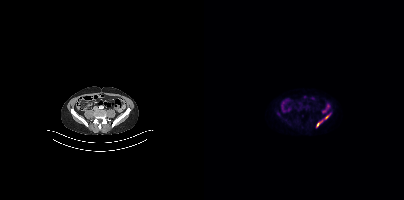
Paired axial CT (left) and PSMA PET (right), 18F-PSMA tracer. Coordinates are pixels of the whole 404×200 image, on the PET (right) panel. PSMA-avid tumor lesion bounding box (x1, y1, x2, y2): x1=317 y1=114 x2=330 y2=126.